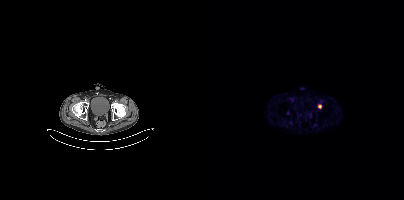
Technique: Two-panel axial: CT | PSMA PET, 18F tracer. slice position z = -958 mm.
Findings: Coordinates are pixels of the whole 404×200 image, on the PET (right) panel. (showing 1 of 2 foci) PSMA-avid tumor lesion bounding box (x0,y0,x1,y1): [318,104,321,108].